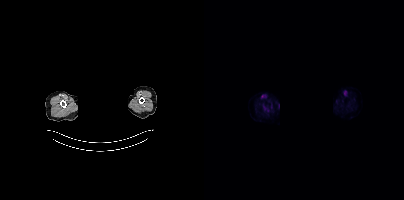
Left: CT. Right: PSMA PET, same axial level, [18F]PSMA-1007 tracer. PET matrix 200×200, 4.1 mm in-plane voxel size. Facial anatomy redacted by setting a rectangular region of the head to black. No PSMA-avid tumor lesions on this slice.